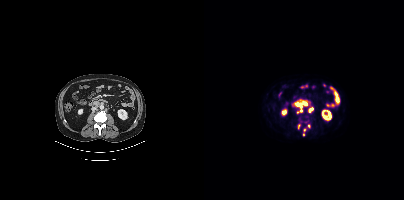
Findings: Coordinates are pixels of the whole 404×200 image, on the PET (right) panel. PSMA-avid tumor lesion bounding boxes (x0, y0)-(x1, y1): (297, 100)-(309, 112); (308, 107)-(313, 112). Small PSMA-avid foci (2 to 4 PET voxels across) near (center x, center y): (303, 133); (298, 125); (308, 126); (304, 129).
Technique: Two-panel axial: CT | PSMA PET, [18F]PSMA-1007 tracer. slice position z = -1355 mm. PET matrix 200×200, 4.1 mm in-plane voxel size.